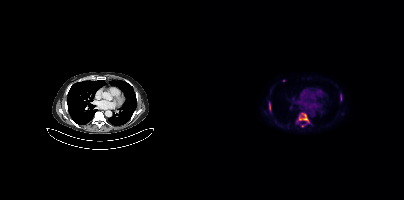
modality: PSMA PET/CT | tracer: [18F]PSMA-1007 | view: axial | PET matrix: 200×200
Coordinates are pixels of the whole 404×200 image, on the PET (right) panel. PSMA-avid tumor lesion bounding boxes (x0, y0)-(x1, y1): (299, 113)-(309, 122) / (269, 103)-(270, 111) / (340, 94)-(341, 100). Small PSMA-avid foci (2 to 4 PET voxels across) near (center x, center y): (283, 80) / (302, 125).